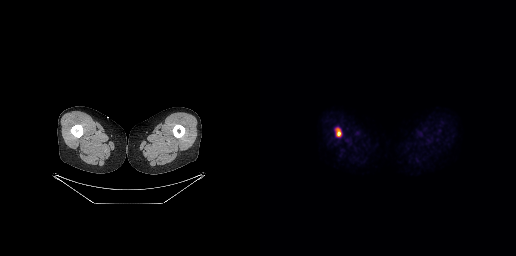
{"modality":"PSMA PET/CT","view":"axial","tracer":"18F","image_size":[516,256],"boxes_on":"pet_panel","coord_format":"x0,y0,x1,y1","lesion_bboxes":[[336,128,341,136]]}